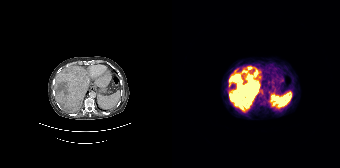
modality: PSMA PET/CT | tracer: 68Ga-PSMA | view: axial
Coordinates are pixels of the whole 340×168 image, on the PET (right) panel. PSMA-avid tumor lesion bounding box (x0, y0)-(x1, y1): (229, 66)-(259, 111). Small PSMA-avid focus (2 to 4 PET voxels across) near (center x, center y): (259, 76).